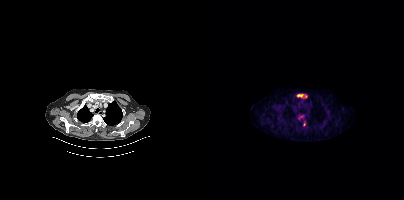
Left: CT. Right: PSMA PET, same axial level, 18F-PSMA tracer. Slice 318 of 427. PET matrix 200×200, 4.1 mm in-plane voxel size.
Coordinates are pixels of the whole 404×200 image, on the PET (right) panel. PSMA-avid tumor lesion bounding boxes:
| # | x0 | y0 | x1 | y1 |
|---|---|---|---|---|
| 1 | 297 | 94 | 307 | 98 |
| 2 | 298 | 115 | 304 | 119 |
| 3 | 303 | 121 | 305 | 126 |